Paired axial CT (left) and PSMA PET (right), [18F]PSMA-1007 tracer. PET matrix 200×200, 4.1 mm in-plane voxel size.
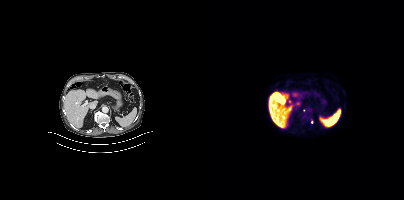
Only PSMA-avid lesion pieces thinner than 2 PET voxels on this slice (not listed).